Technique: Two-panel axial: CT | PSMA PET, 18F-PSMA tracer. slice position z = -1188 mm. PET matrix 168×168, 4.1 mm in-plane voxel size.
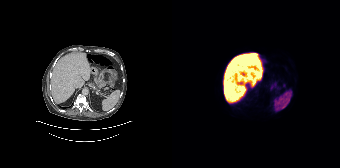
Findings: No tumor lesions annotated on this slice.